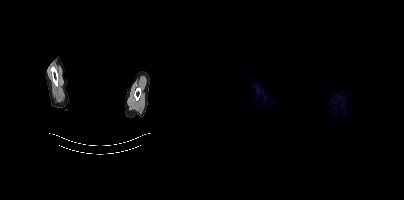
{"modality":"PSMA PET/CT","view":"axial","tracer":"18F","image_size":[404,200],"boxes_on":"pet_panel","coord_format":"x0,y0,x1,y1","de-identification":"face masked with black rectangle","psma_avid_lesions":false}